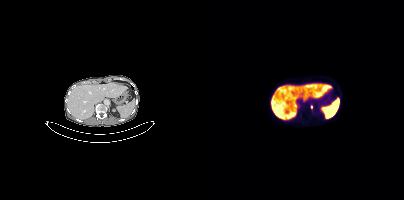
{"modality":"PSMA PET/CT","view":"axial","tracer":"[18F]PSMA-1007","image_size":[404,200],"boxes_on":"pet_panel","coord_format":"x0,y0,x1,y1","partial":true,"lesion_bboxes":[],"small_foci_centers":[[311,107]]}